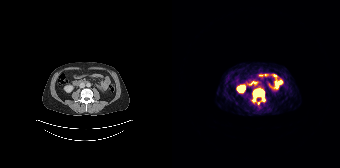
Coordinates are pixels of the whole 340×168 image, on the PET (right) panel. (showing 1 of 2 foci) PSMA-avid tumor lesion bounding box (x0, y0)-(x1, y1): (253, 89)-(264, 101).